- Paired axial CT (left) and PSMA PET (right), 18F tracer
- PET matrix 200×200, 4.1 mm in-plane voxel size
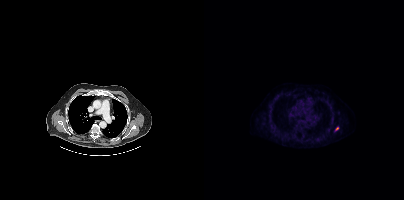
Findings: Coordinates are pixels of the whole 404×200 image, on the PET (right) panel. Small PSMA-avid focus (2 to 4 PET voxels across) near (center x, center y): (337, 128).